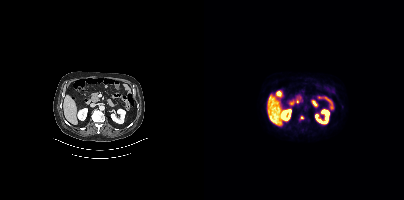
Findings: Coordinates are pixels of the whole 404×200 image, on the PET (right) panel. Small PSMA-avid focus (2 to 4 PET voxels across) near (center x, center y): (301, 117).
- Left: CT. Right: PSMA PET, same axial level, 18F-PSMA tracer
- slice position z = -1158 mm